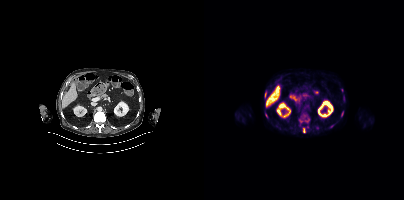
Two-panel axial: CT | PSMA PET, [18F]PSMA-1007 tracer. Acquired on Siemens Biograph mCT Flow 20.
Coordinates are pixels of the whole 404×200 image, on the PET (right) panel. PSMA-avid tumor lesion bounding boxes (partial; 2 more foci not listed):
| # | x0 | y0 | x1 | y1 |
|---|---|---|---|---|
| 1 | 303 | 128 | 305 | 132 |
Small PSMA-avid foci (2 to 4 PET voxels across) near (center x, center y): (265, 94); (266, 115).